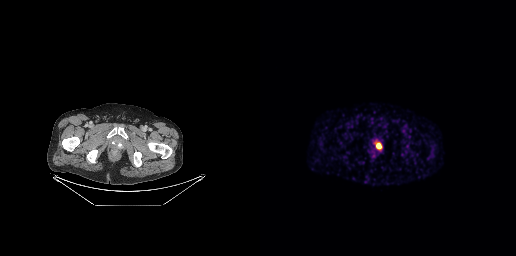
Coordinates are pixels of the whole 516×256 image, on the PET (right) panel. PSMA-avid tumor lesion bounding box (x0,y0,x1,y1): [376,143,381,148].